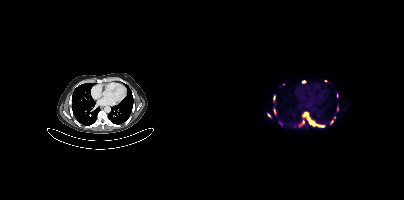
Coordinates are pixels of the whole 404×200 image, on the PET (right) panel. PSMA-avid tumor lesion bounding boxes (x0, y0)-(x1, y1): (302, 112)-(325, 126) / (298, 120)-(304, 127) / (279, 121)-(282, 125) / (337, 106)-(338, 111) / (337, 93)-(338, 97) / (274, 109)-(275, 114). Small PSMA-avid foci (2 to 4 PET voxels across) near (center x, center y): (269, 115) / (332, 121) / (303, 81) / (274, 97) / (295, 126) / (325, 80) / (334, 117) / (283, 84). Paired axial CT (left) and PSMA PET (right), [18F]PSMA-1007 tracer. Slice position z = 300 mm.